Left: CT. Right: PSMA PET, same axial level, 18F-PSMA tracer. Slice 9 of 165.
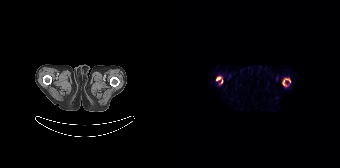
Coordinates are pixels of the whole 340×168 image, on the PET (right) panel. PSMA-avid tumor lesion bounding boxes:
| # | x0 | y0 | x1 | y1 |
|---|---|---|---|---|
| 1 | 282 | 78 | 290 | 86 |
| 2 | 216 | 77 | 222 | 83 |